Left: CT. Right: PSMA PET, same axial level, [18F]PSMA-1007 tracer. Acquired on Siemens Biograph mCT Flow 20. Slice 169 of 397. PET matrix 200×200, 4.1 mm in-plane voxel size.
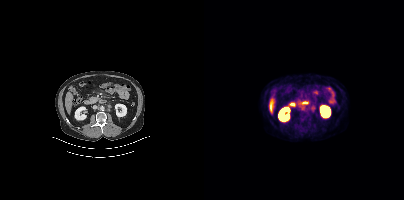
Only PSMA-avid lesion pieces thinner than 2 PET voxels on this slice (not listed).